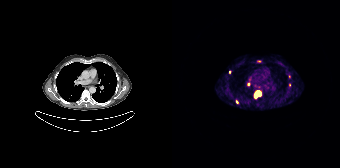
{"modality":"PSMA PET/CT","view":"axial","tracer":"[68Ga]Ga-PSMA-11","image_size":[340,168],"boxes_on":"pet_panel","coord_format":"x0,y0,x1,y1","partial":true,"lesion_bboxes":[[255,90,260,97]],"small_foci_centers":[[248,84],[289,85],[229,71],[236,101]]}